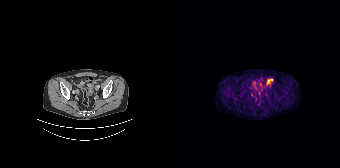
Findings: Coordinates are pixels of the whole 340×168 image, on the PET (right) panel. Small PSMA-avid focus (2 to 4 PET voxels across) near (center x, center y): (251, 94).
- Left: CT. Right: PSMA PET, same axial level, [68Ga]Ga-PSMA-11 tracer
- PET matrix 168×168, 4.1 mm in-plane voxel size